- Two-panel axial: CT | PSMA PET, [68Ga]Ga-PSMA-11 tracer
- acquired on GE Discovery 690
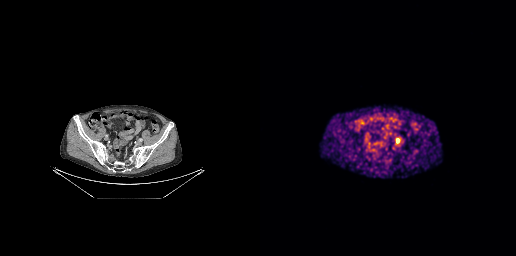
Findings: Coordinates are pixels of the whole 516×256 image, on the PET (right) panel. PSMA-avid tumor lesion bounding box (x0,y0,x1,y1): [396,138,399,142].